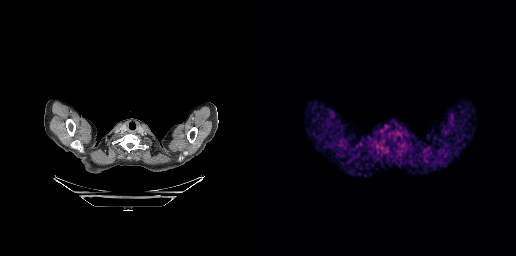
modality: PSMA PET/CT | tracer: 68Ga | view: axial | PET matrix: 256×256
Negative for PSMA-avid disease on this slice.